- Paired axial CT (left) and PSMA PET (right), [18F]PSMA-1007 tracer
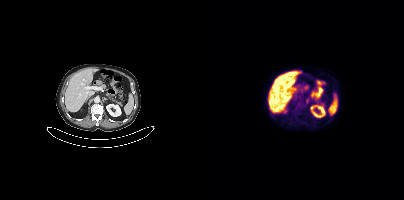
Findings: Coordinates are pixels of the whole 404×200 image, on the PET (right) panel. Small PSMA-avid focus (2 to 4 PET voxels across) near (center x, center y): (307, 101).